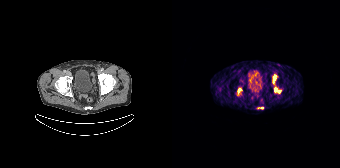
{"modality":"PSMA PET/CT","view":"axial","tracer":"68Ga","image_size":[340,168],"boxes_on":"pet_panel","coord_format":"x0,y0,x1,y1","lesion_bboxes":[[274,87,281,93],[273,74,276,83],[237,87,242,94],[258,107,263,109]]}